Technique: Left: CT. Right: PSMA PET, same axial level, 18F-PSMA tracer.
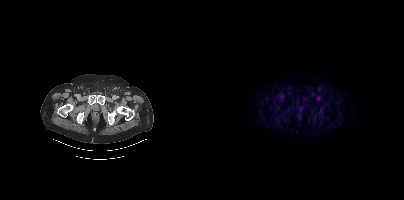
Findings: This slice has no annotated PSMA-avid lesion.